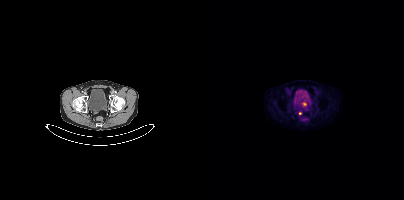
- Two-panel axial: CT | PSMA PET, 18F-PSMA tracer
- acquired on Siemens Biograph mCT Flow 20
Findings: Coordinates are pixels of the whole 404×200 image, on the PET (right) panel. PSMA-avid tumor lesion bounding box (x1, y1, x2, y2): x1=302 y1=103 x2=306 y2=105. Small PSMA-avid focus (2 to 4 PET voxels across) near (center x, center y): (300, 113).